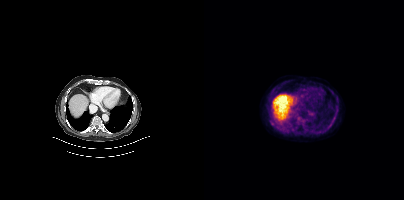
This slice has no annotated PSMA-avid lesion. Left: CT. Right: PSMA PET, same axial level, [18F]PSMA-1007 tracer. Acquired on Siemens Biograph mCT Flow 20. Slice 251 of 409.